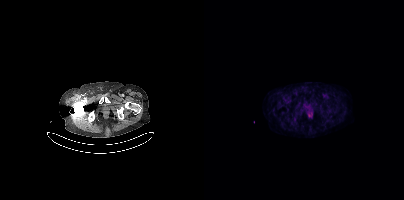
Findings: This slice has no annotated PSMA-avid lesion.
- Two-panel axial: CT | PSMA PET, 18F-PSMA tracer